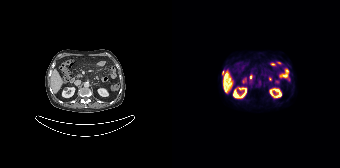
modality: PSMA PET/CT | tracer: 18F-PSMA | view: axial | PET matrix: 168×168
Coordinates are pixels of the whole 340×168 image, on the PET (right) panel. Small PSMA-avid focus (2 to 4 PET voxels across) near (center x, center y): (223, 72).